Left: CT. Right: PSMA PET, same axial level, 18F tracer. Slice position z = -643 mm.
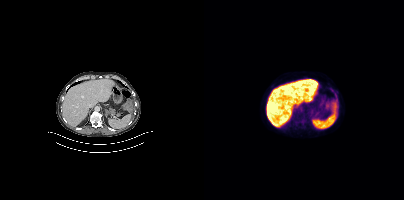
No PSMA-avid tumor lesions on this slice.